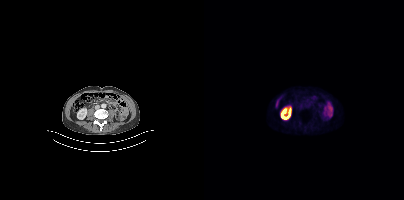
{"image_size":[404,200],"boxes_on":"pet_panel","coord_format":"x0,y0,x1,y1","psma_avid_lesions":false,"modality":"PSMA PET/CT","view":"axial","tracer":"18F"}